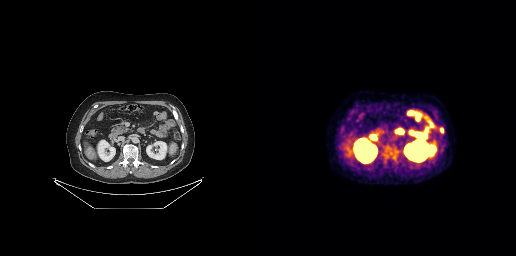
Coordinates are pixels of the whole 516×256 image, on the PET (right) panel. PSMA-avid tumor lesion bounding box (x0, y0)-(x1, y1): (440, 128)-(443, 132).